Two-panel axial: CT | PSMA PET, 18F-PSMA tracer. PET matrix 200×200, 4.1 mm in-plane voxel size.
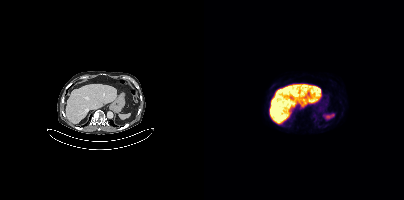
This slice has no annotated PSMA-avid lesion.